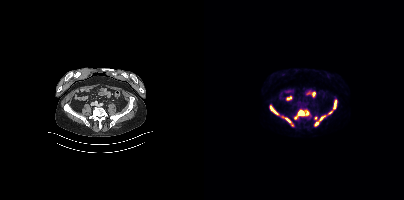
{"image_size":[404,200],"boxes_on":"pet_panel","coord_format":"x0,y0,x1,y1","partial":true,"lesion_bboxes":[[298,110,309,115],[314,115,325,126],[270,106,278,114],[334,100,336,108],[285,118,290,122],[328,111,332,114]],"small_foci_centers":[[295,117],[315,118]],"modality":"PSMA PET/CT","view":"axial","tracer":"18F-PSMA"}